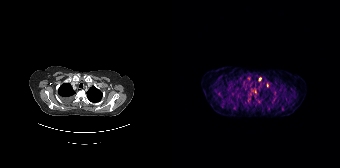
Findings: Coordinates are pixels of the whole 340×168 image, on the PET (right) panel. (showing 2 of 3 foci) Small PSMA-avid foci (2 to 4 PET voxels across) near (center x, center y): (260, 78); (267, 85).
- Two-panel axial: CT | PSMA PET, 68Ga-PSMA tracer
- slice 129 of 165